modality: PSMA PET/CT | tracer: [18F]PSMA-1007 | view: axial
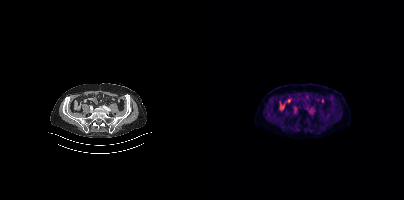
No tumor lesions annotated on this slice.